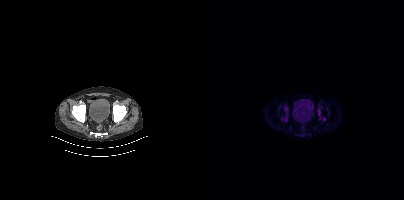
Technique: Paired axial CT (left) and PSMA PET (right), 18F-PSMA tracer. acquired on Siemens Biograph mCT Flow 20. slice position z = -814 mm.
Findings: Coordinates are pixels of the whole 404×200 image, on the PET (right) panel. (showing 4 of 6 foci) PSMA-avid tumor lesion bounding boxes (x1, y1, x2, y2): x1=317 y1=109 x2=325 y2=121 / x1=284 y1=107 x2=287 y2=112 / x1=285 y1=116 x2=287 y2=121. Small PSMA-avid focus (2 to 4 PET voxels across) near (center x, center y): (281, 119).